modality: PSMA PET/CT | tracer: 18F-PSMA | view: axial | PET matrix: 200×200
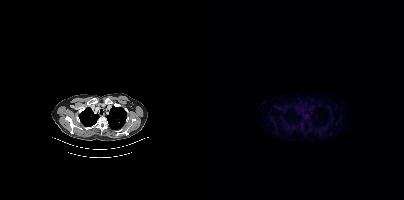
This slice has no annotated PSMA-avid lesion.